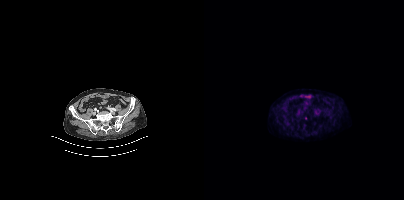
Coordinates are pixels of the whole 404×200 image, on the PET (right) panel. Small PSMA-avid focus (2 to 4 PET voxels across) near (center x, center y): (305, 118).